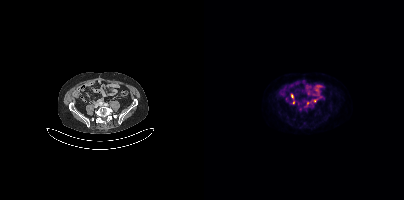
Coordinates are pixels of the whole 404×200 image, on the PET (right) panel. (showing 3 of 5 foci) Small PSMA-avid foci (2 to 4 PET voxels across) near (center x, center y): (314, 100); (292, 96); (293, 102).